Paired axial CT (left) and PSMA PET (right), 18F-PSMA tracer. PET matrix 200×200, 4.1 mm in-plane voxel size. A rectangular block over the head has been blanked out for de-identification.
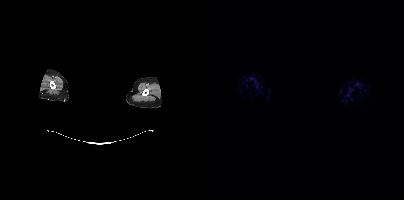
This slice has no annotated PSMA-avid lesion.